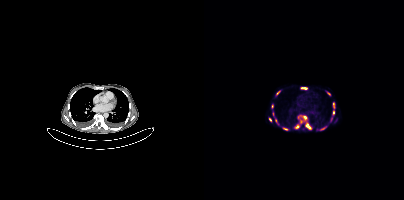
modality: PSMA PET/CT | tracer: 68Ga-PSMA | view: axial
Coordinates are pixels of the whole 404×200 image, on the PET (right) panel. (showing 11 of 18 foci) PSMA-avid tumor lesion bounding boxes (x0,y0,x1,y1): [305,123,311,129]; [303,116,306,120]; [301,87,307,89]; [295,125,299,128]; [333,102,334,107]; [283,128,287,130]. Small PSMA-avid foci (2 to 4 PET voxels across) near (center x, center y): (328, 93); (333, 112); (270, 119); (322, 128); (277, 93).